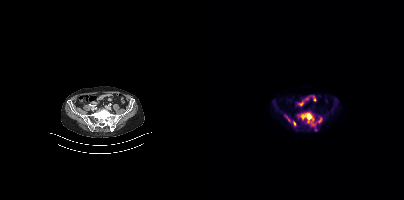
{"modality":"PSMA PET/CT","view":"axial","tracer":"18F-PSMA","image_size":[404,200],"boxes_on":"pet_panel","coord_format":"x0,y0,x1,y1","partial":true,"lesion_bboxes":[[296,113,317,131],[318,117,322,123],[284,115,289,121],[293,121,295,125]]}